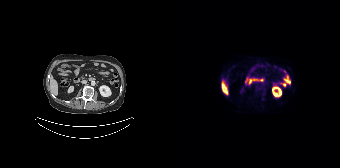
Negative for PSMA-avid disease on this slice. Two-panel axial: CT | PSMA PET, [18F]PSMA-1007 tracer.